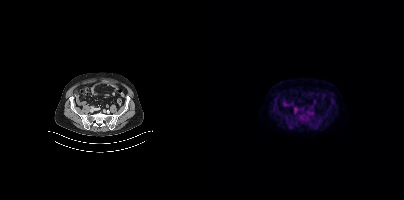
Technique: Two-panel axial: CT | PSMA PET, 18F-PSMA tracer. PET matrix 200×200, 4.1 mm in-plane voxel size.
Findings: Coordinates are pixels of the whole 404×200 image, on the PET (right) panel. PSMA-avid tumor lesion bounding box (x0,y0,x1,y1): [294,107,297,112].